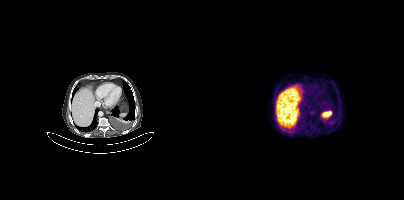
Paired axial CT (left) and PSMA PET (right), 18F-PSMA tracer. Acquired on Siemens Biograph mCT Flow 20. Slice 257 of 425. This slice has no annotated PSMA-avid lesion.